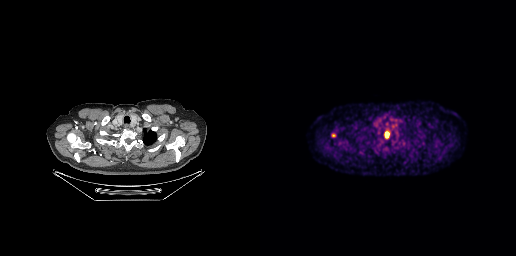
Technique: Paired axial CT (left) and PSMA PET (right), 18F-PSMA tracer. acquired on GE Discovery 690. slice 256 of 299.
Findings: Coordinates are pixels of the whole 516×256 image, on the PET (right) panel. PSMA-avid tumor lesion bounding box (x0,y0,x1,y1): [385,132,389,137].